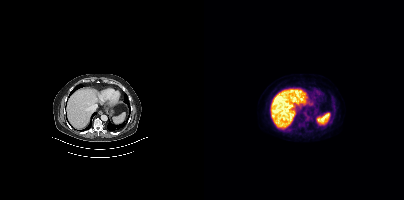
Technique: Two-panel axial: CT | PSMA PET, 18F tracer. slice position z = -444 mm. PET matrix 200×200, 4.1 mm in-plane voxel size.
Findings: This slice has no annotated PSMA-avid lesion.